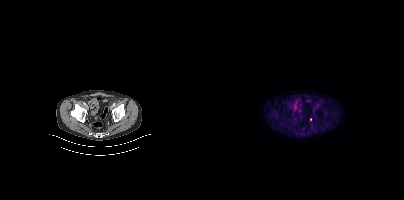
Paired axial CT (left) and PSMA PET (right), 18F tracer. No PSMA-avid tumor lesions on this slice.